- Paired axial CT (left) and PSMA PET (right), [68Ga]Ga-PSMA-11 tracer
- acquired on GE Discovery 690
- slice position z = -905 mm
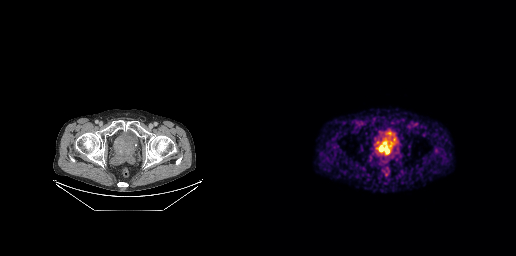
Findings: Coordinates are pixels of the whole 516×256 image, on the PET (right) panel. PSMA-avid tumor lesion bounding box (x0, y0)-(x1, y1): (379, 144)-(389, 153).